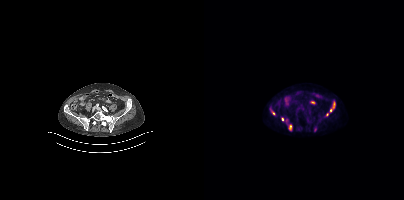
Coordinates are pixels of the whole 404×200 image, on the PET (right) panel. PSMA-avid tumor lesion bounding boxes:
| # | x0 | y0 | x1 | y1 |
|---|---|---|---|---|
| 1 | 329 | 101 | 335 | 112 |
| 2 | 289 | 125 | 292 | 130 |
Small PSMA-avid foci (2 to 4 PET voxels across) near (center x, center y): (273, 112); (327, 114); (282, 119).
Left: CT. Right: PSMA PET, same axial level, 18F tracer. Slice position z = -1341 mm. PET matrix 200×200, 4.1 mm in-plane voxel size.